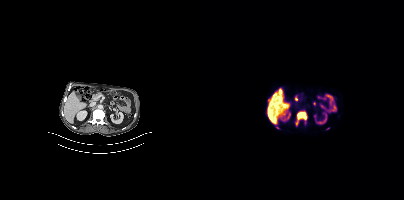
Findings: Coordinates are pixels of the whole 404×200 image, on the PET (right) panel. PSMA-avid tumor lesion bounding box (x1, y1, x2, y2): x1=296 y1=112 x2=307 y2=125. Small PSMA-avid foci (2 to 4 PET voxels across) near (center x, center y): (277, 126) | (328, 128).
Technique: Left: CT. Right: PSMA PET, same axial level, 18F-PSMA tracer. acquired on Siemens Biograph mCT Flow 20. slice 189 of 387.